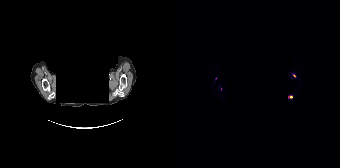
Paired axial CT (left) and PSMA PET (right), 18F-PSMA tracer. PET matrix 168×168, 4.1 mm in-plane voxel size. The head region is masked for de-identification.
Coordinates are pixels of the whole 340×168 image, on the PET (right) panel. PSMA-avid tumor lesion bounding boxes (partial; 1 more focus not listed):
| # | x0 | y0 | x1 | y1 |
|---|---|---|---|---|
| 1 | 288 | 96 | 292 | 98 |
Small PSMA-avid foci (2 to 4 PET voxels across) near (center x, center y): (293, 75); (215, 78).